modality: PSMA PET/CT | tracer: [68Ga]Ga-PSMA-11 | view: axial | PET matrix: 168×168
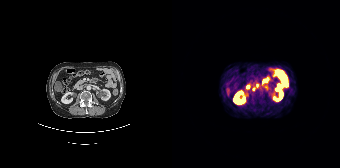
Coordinates are pixels of the whole 340×168 image, on the PET (right) panel. Small PSMA-avid foci (2 to 4 PET voxels across) near (center x, center y): (254, 88) (257, 84).